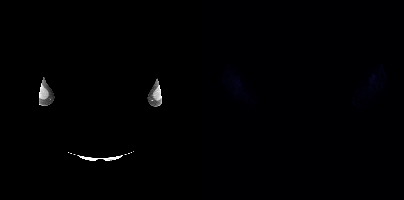
{"modality":"PSMA PET/CT","view":"axial","tracer":"[18F]PSMA-1007","image_size":[404,200],"boxes_on":"pet_panel","coord_format":"x0,y0,x1,y1","redaction":"face masked with black rectangle","psma_avid_lesions":false}